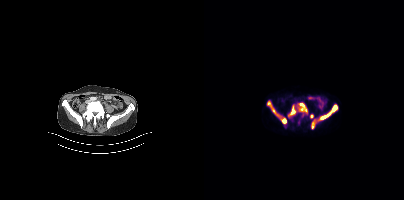
{"modality":"PSMA PET/CT","view":"axial","tracer":"18F","image_size":[404,200],"boxes_on":"pet_panel","coord_format":"x0,y0,x1,y1","partial":true,"lesion_bboxes":[[288,102,307,117],[318,104,338,120],[267,101,286,124],[311,119,315,129],[310,114,313,118]]}